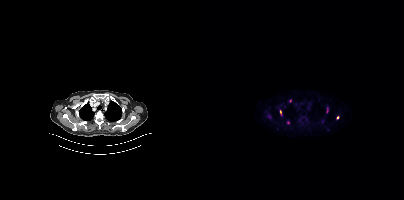
Coordinates are pixels of the whole 404×200 image, on the PET (right) panel. (showing 4 of 5 foci) Small PSMA-avid foci (2 to 4 PET voxels across) near (center x, center y): (288, 122); (280, 111); (337, 117); (290, 100). Paired axial CT (left) and PSMA PET (right), [18F]PSMA-1007 tracer. Slice position z = -374 mm. PET matrix 200×200, 4.1 mm in-plane voxel size.